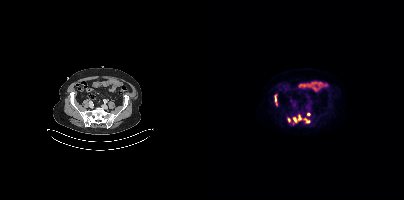
Two-panel axial: CT | PSMA PET, [18F]PSMA-1007 tracer. Slice position z = -1348 mm. PET matrix 200×200, 4.1 mm in-plane voxel size. Coordinates are pixels of the whole 404×200 image, on the PET (right) panel. PSMA-avid tumor lesion bounding boxes (x0,y0,x1,y1): [293,114,310,124] [274,95,277,105] [287,118,290,122]. Small PSMA-avid focus (2 to 4 PET voxels across) near (center x, center y): (308, 113).